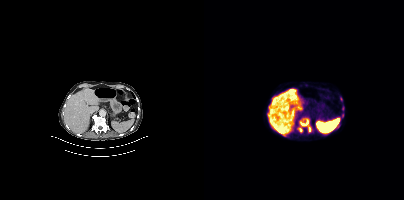
{"image_size":[404,200],"boxes_on":"pet_panel","coord_format":"x0,y0,x1,y1","partial":true,"lesion_bboxes":[[298,118,311,132]],"modality":"PSMA PET/CT","view":"axial","tracer":"18F"}